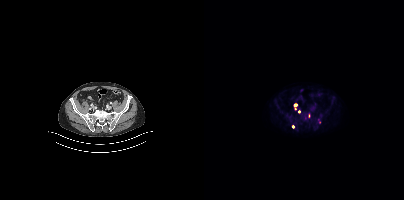
Findings: Coordinates are pixels of the whole 404×200 image, on the PET (right) panel. (showing 2 of 5 foci) Small PSMA-avid foci (2 to 4 PET voxels across) near (center x, center y): (295, 105), (295, 108).
Technique: Paired axial CT (left) and PSMA PET (right), 18F tracer.